Two-panel axial: CT | PSMA PET, 68Ga-PSMA tracer. Slice position z = -1144 mm.
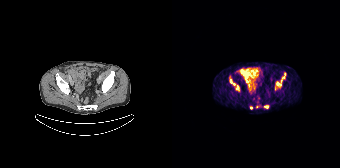
Coordinates are pixels of the whole 340×168 image, on the PET (right) panel. PSMA-avid tumor lesion bounding boxes (partial; 1 more focus not listed):
| # | x0 | y0 | x1 | y1 |
|---|---|---|---|---|
| 1 | 276 | 73 | 285 | 86 |
| 2 | 230 | 79 | 235 | 85 |
| 3 | 236 | 85 | 239 | 90 |
| 4 | 264 | 106 | 268 | 108 |
Small PSMA-avid foci (2 to 4 PET voxels across) near (center x, center y): (251, 107); (256, 106).